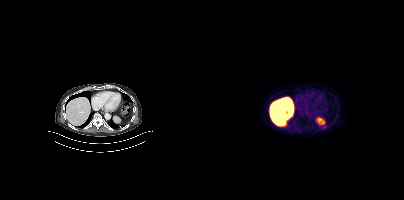
Coordinates are pixels of the whole 404×200 image, on the PET (right) panel. Small PSMA-avid focus (2 to 4 PET voxels across) near (center x, center y): (324, 127).
modality: PSMA PET/CT | tracer: 18F-PSMA | view: axial | PET matrix: 200×200